Paired axial CT (left) and PSMA PET (right), [18F]PSMA-1007 tracer. Acquired on Siemens Biograph mCT Flow 20. Slice position z = -941 mm.
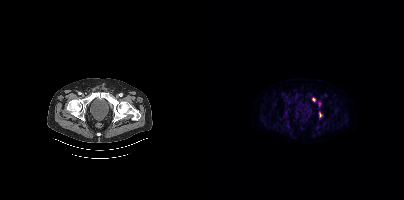
Coordinates are pixels of the whole 404×200 image, on the PET (right) panel. PSMA-avid tumor lesion bounding box (x0,y0,x1,y1): [319,112,322,117]. Small PSMA-avid foci (2 to 4 PET voxels across) near (center x, center y): (313, 99); (319, 104).